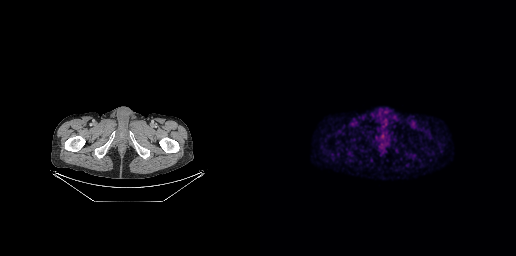
{"modality":"PSMA PET/CT","view":"axial","tracer":"18F","image_size":[516,256],"boxes_on":"pet_panel","coord_format":"x0,y0,x1,y1","psma_avid_lesions":false}